Two-panel axial: CT | PSMA PET, 18F tracer. PET matrix 200×200, 4.1 mm in-plane voxel size.
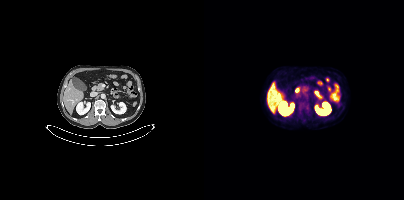
Negative for PSMA-avid disease on this slice.